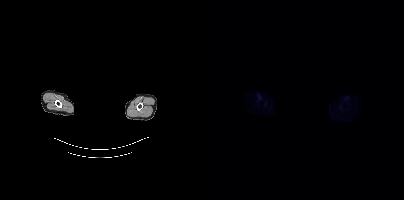
{"modality":"PSMA PET/CT","view":"axial","tracer":"[18F]PSMA-1007","image_size":[404,200],"boxes_on":"pet_panel","coord_format":"x0,y0,x1,y1","redaction":"head region blacked out before release","psma_avid_lesions":false}